Any black rectangle over the head is a privacy mask, not anatomy.
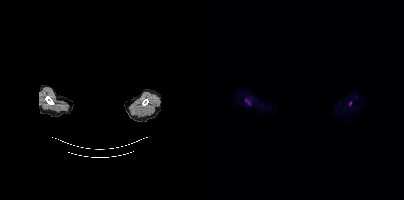
Coordinates are pixels of the whole 404×200 image, on the PET (right) panel. PSMA-avid tumor lesion bounding box (x1, y1, x2, y2): x1=245 y1=98 x2=250 y2=104. Small PSMA-avid focus (2 to 4 PET voxels across) near (center x, center y): (350, 103).